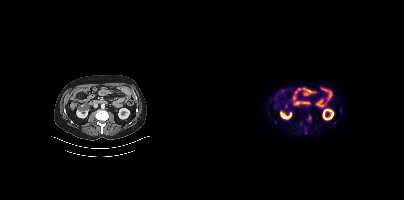
Coordinates are pixels of the whole 404×200 image, on the PET (right) panel. (showing 2 of 3 foci) PSMA-avid tumor lesion bounding box (x0, y0)-(x1, y1): (305, 130)-(306, 134). Small PSMA-avid focus (2 to 4 PET voxels across) near (center x, center y): (309, 118).